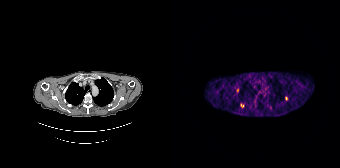
Two-panel axial: CT | PSMA PET, 68Ga-PSMA tracer. Acquired on Siemens Biograph 64-4R TruePoint. Slice position z = -204 mm. PET matrix 168×168, 4.1 mm in-plane voxel size. Coordinates are pixels of the whole 340×168 image, on the PET (right) panel. Small PSMA-avid foci (2 to 4 PET voxels across) near (center x, center y): (242, 105), (237, 90).